Two-panel axial: CT | PSMA PET, 18F-PSMA tracer. Slice 130 of 508. PET matrix 200×200, 4.1 mm in-plane voxel size.
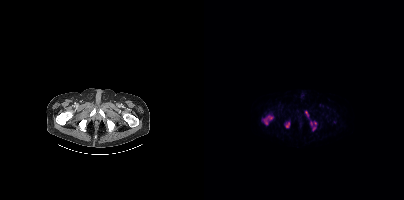
Coordinates are pixels of the whole 404×200 image, on the PET (right) panel. PSMA-avid tumor lesion bounding boxes (partial; 1 more focus not listed):
| # | x0 | y0 | x1 | y1 |
|---|---|---|---|---|
| 1 | 262 | 114 | 272 | 124 |
| 2 | 286 | 122 | 289 | 127 |
| 3 | 305 | 111 | 308 | 116 |
Small PSMA-avid foci (2 to 4 PET voxels across) near (center x, center y): (314, 128); (311, 123); (315, 123).